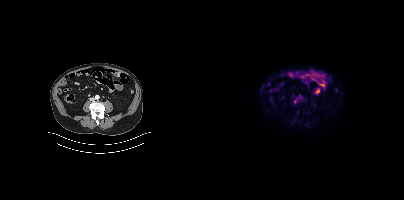
Only PSMA-avid lesion pieces thinner than 2 PET voxels on this slice (not listed).